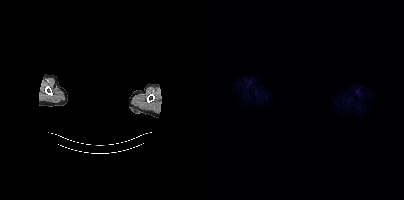
modality: PSMA PET/CT | tracer: 18F | view: axial | PET matrix: 200×200 | redaction: head region blacked out before release
No tumor lesions annotated on this slice.